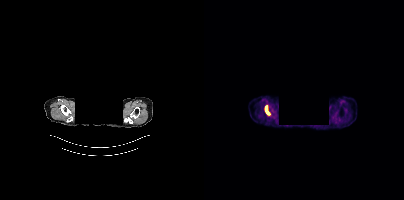
{"modality":"PSMA PET/CT","view":"axial","tracer":"18F","image_size":[404,200],"boxes_on":"pet_panel","coord_format":"x0,y0,x1,y1","redaction":"face masked with black rectangle","lesion_bboxes":[[265,107,268,113]]}